Left: CT. Right: PSMA PET, same axial level, 18F-PSMA tracer. Acquired on Siemens Biograph mCT Flow 20. Slice 186 of 435.
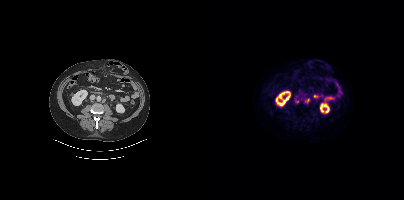
Coordinates are pixels of the whole 404×200 image, on the PET (right) panel. PSMA-avid tumor lesion bounding box (x0, y0)-(x1, y1): (305, 99)-(309, 103). Small PSMA-avid focus (2 to 4 PET voxels across) near (center x, center y): (297, 102).